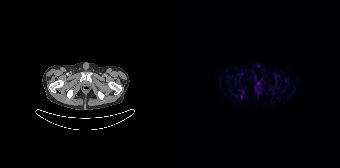
Two-panel axial: CT | PSMA PET, 18F tracer. PET matrix 168×168, 4.1 mm in-plane voxel size. No PSMA-avid tumor lesions on this slice.